Technique: Two-panel axial: CT | PSMA PET, [18F]PSMA-1007 tracer. PET matrix 200×200, 4.1 mm in-plane voxel size.
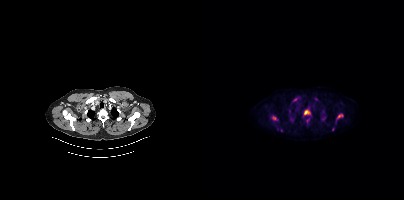
Findings: Coordinates are pixels of the whole 404×200 image, on the PET (right) panel. (showing 9 of 11 foci) PSMA-avid tumor lesion bounding boxes (x0, y0)-(x1, y1): (304, 109)-(310, 115) | (337, 114)-(343, 118) | (272, 116)-(276, 120) | (293, 98)-(297, 101) | (306, 120)-(309, 124) | (321, 117)-(325, 120). Small PSMA-avid foci (2 to 4 PET voxels across) near (center x, center y): (281, 130) | (293, 119) | (333, 129).